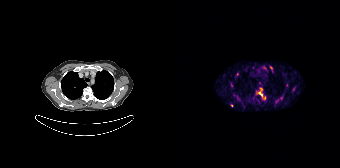
Technique: Two-panel axial: CT | PSMA PET, 68Ga tracer. slice 124 of 165. PET matrix 168×168, 4.1 mm in-plane voxel size.
Findings: Coordinates are pixels of the whole 340×168 image, on the PET (right) panel. (showing 7 of 9 foci) PSMA-avid tumor lesion bounding boxes (x0, y0)-(x1, y1): (258, 88)-(262, 97) / (292, 86)-(295, 91) / (270, 66)-(272, 71) / (286, 83)-(288, 87). Small PSMA-avid foci (2 to 4 PET voxels across) near (center x, center y): (281, 98) / (232, 105) / (237, 74).